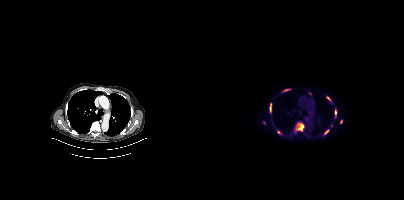
Findings: Coordinates are pixels of the whole 404×200 image, on the PET (right) panel. PSMA-avid tumor lesion bounding boxes (x1, y1, x2, y2): x1=294 y1=123 x2=303 y2=131; x1=270 y1=103 x2=271 y2=113; x1=326 y1=96 x2=330 y2=100; x1=283 y1=89 x2=288 y2=91; x1=324 y1=130 x2=328 y2=134; x1=335 y1=110 x2=336 y2=114. Small PSMA-avid foci (2 to 4 PET voxels across) near (center x, center y): (341, 121); (279, 132); (331, 125).
Technique: Paired axial CT (left) and PSMA PET (right), 68Ga-PSMA tracer. acquired on Siemens Biograph mCT Flow 20.